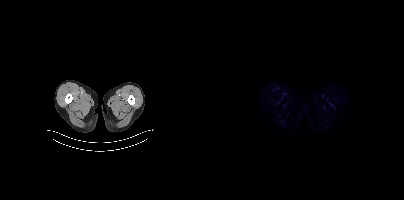
Negative for PSMA-avid disease on this slice.